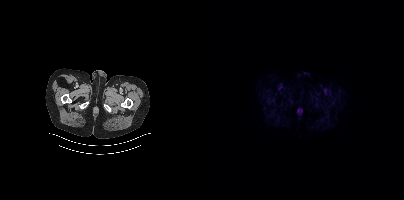
Left: CT. Right: PSMA PET, same axial level, 18F tracer. Slice position z = -882 mm. No tumor lesions annotated on this slice.